deidentification: head region blacked out before release | modality: PSMA PET/CT | tracer: 18F-PSMA | view: axial
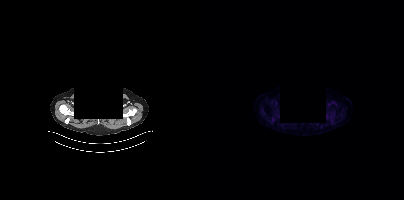
No PSMA-avid tumor lesions on this slice.